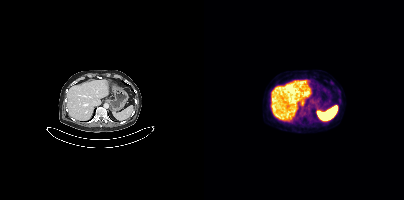
Findings: Negative for PSMA-avid disease on this slice.
Technique: Two-panel axial: CT | PSMA PET, [18F]PSMA-1007 tracer. acquired on Siemens Biograph mCT Flow 20. slice 247 of 442. PET matrix 200×200, 4.1 mm in-plane voxel size.